Technique: Paired axial CT (left) and PSMA PET (right), [68Ga]Ga-PSMA-11 tracer. PET matrix 200×200, 4.1 mm in-plane voxel size.
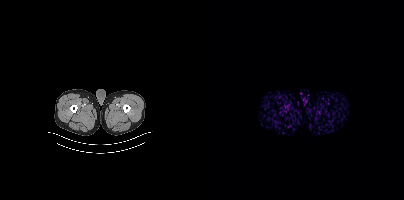
Findings: This slice has no annotated PSMA-avid lesion.